Technique: Left: CT. Right: PSMA PET, same axial level, 18F-PSMA tracer.
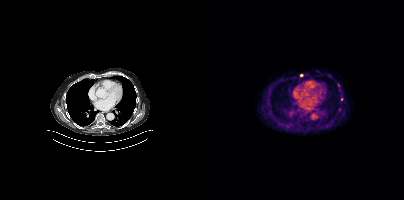
Findings: Coordinates are pixels of the whole 404×200 image, on the PET (right) panel. Small PSMA-avid foci (2 to 4 PET voxels across) near (center x, center y): (301, 75), (338, 85), (341, 99).